modality: PSMA PET/CT | tracer: [18F]PSMA-1007 | view: axial
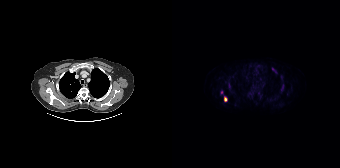
Coordinates are pixels of the whole 340×168 image, on the PET (right) panel. PSMA-avid tumor lesion bounding box (x0,y0,x1,y1): [224,97,227,101]. Small PSMA-avid focus (2 to 4 PET voxels across) near (center x, center y): (221, 92).